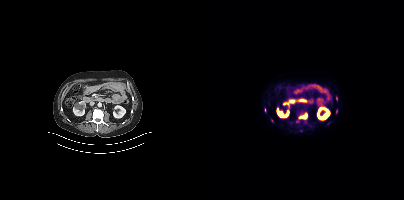
modality: PSMA PET/CT | tracer: 18F | view: axial
Coordinates are pixels of the whole 404×200 image, on the PET (right) panel. (showing 2 of 4 foci) PSMA-avid tumor lesion bounding box (x0,y0,x1,y1): [299,113,307,119]. Small PSMA-avid focus (2 to 4 PET voxels across) near (center x, center y): (336, 98).